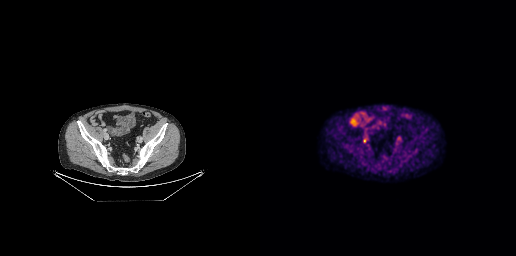
Technique: Left: CT. Right: PSMA PET, same axial level, [18F]PSMA-1007 tracer. acquired on GE Discovery 690. slice 99 of 299.
Findings: Coordinates are pixels of the whole 516×256 image, on the PET (right) panel. Small PSMA-avid focus (2 to 4 PET voxels across) near (center x, center y): (364, 139).